redaction: head region blacked out before release | modality: PSMA PET/CT | tracer: 18F-PSMA | view: axial | PET matrix: 168×168
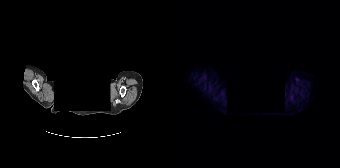
This slice has no annotated PSMA-avid lesion.